Two-panel axial: CT | PSMA PET, 18F tracer. Slice 378 of 435. Any black rectangle over the head is a privacy mask, not anatomy.
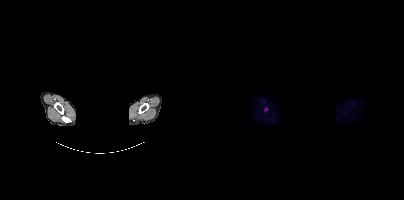
Coordinates are pixels of the whole 404×200 image, on the PET (right) panel. Small PSMA-avid focus (2 to 4 PET voxels across) near (center x, center y): (266, 109).